- Left: CT. Right: PSMA PET, same axial level, [18F]PSMA-1007 tracer
- PET matrix 200×200, 4.1 mm in-plane voxel size
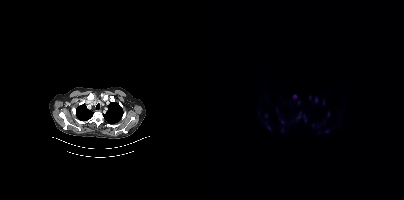
Findings: Coordinates are pixels of the whole 404×200 image, on the PET (right) panel. (showing 7 of 9 foci) PSMA-avid tumor lesion bounding boxes (x0,y0,x1,y1): [296,112,306,122] [323,100,324,104]. Small PSMA-avid foci (2 to 4 PET voxels across) near (center x, center y): (294, 96) (299, 102) (310, 97) (328, 114) (269, 128).